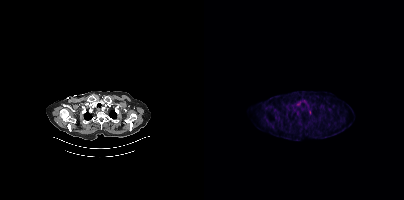
Left: CT. Right: PSMA PET, same axial level, 18F-PSMA tracer. Slice 321 of 401. PET matrix 200×200, 4.1 mm in-plane voxel size.
Coordinates are pixels of the whole 404×200 image, on the PET (right) panel. PSMA-avid tumor lesion bounding boxes:
| # | x0 | y0 | x1 | y1 |
|---|---|---|---|---|
| 1 | 309 | 110 | 310 | 114 |